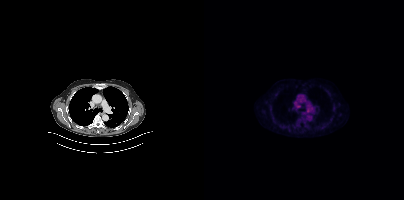
Negative for PSMA-avid disease on this slice. Left: CT. Right: PSMA PET, same axial level, 18F-PSMA tracer. PET matrix 200×200, 4.1 mm in-plane voxel size.